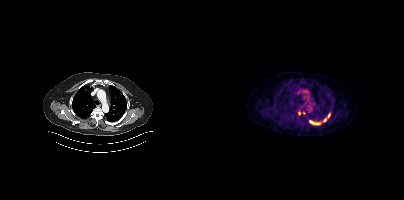
{"image_size":[404,200],"boxes_on":"pet_panel","coord_format":"x0,y0,x1,y1","lesion_bboxes":[[309,120,320,124],[323,113,330,121]],"small_foci_centers":[[299,113],[303,112]],"modality":"PSMA PET/CT","view":"axial","tracer":"18F"}